Technique: Left: CT. Right: PSMA PET, same axial level, 18F-PSMA tracer. PET matrix 200×200, 4.1 mm in-plane voxel size.
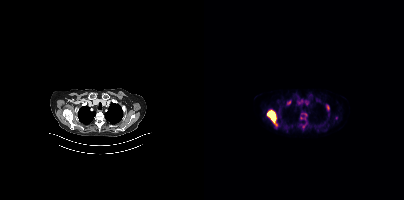
Findings: Coordinates are pixels of the whole 404×200 image, on the PET (right) panel. (showing 6 of 7 foci) PSMA-avid tumor lesion bounding boxes (x0,y0,x1,y1): [267,110,276,122] [326,105,329,110] [301,114,306,119] [274,123,278,127]. Small PSMA-avid foci (2 to 4 PET voxels across) near (center x, center y): (289, 101) (303, 126).